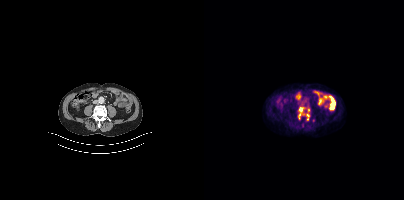
Findings: Coordinates are pixels of the whole 404×200 image, on the PET (right) panel. PSMA-avid tumor lesion bounding boxes (x1, y1, x2, y2): x1=298 y1=107 x2=303 y2=118 / x1=307 y1=114 x2=309 y2=119. Small PSMA-avid focus (2 to 4 PET voxels across) near (center x, center y): (308, 109).
- Paired axial CT (left) and PSMA PET (right), [18F]PSMA-1007 tracer
- slice position z = -693 mm
- PET matrix 200×200, 4.1 mm in-plane voxel size